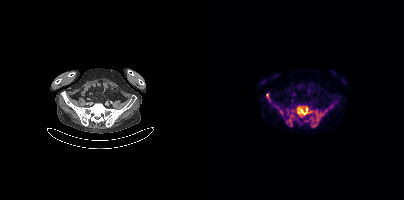
Coordinates are pixels of the whole 404×200 image, on the PET (right) panel. (showing 6 of 10 foci) PSMA-avid tumor lesion bounding boxes (x0, y0)-(x1, y1): (297, 106)-(311, 117) / (309, 115)-(322, 127) / (285, 114)-(294, 126) / (266, 93)-(268, 98). Small PSMA-avid foci (2 to 4 PET voxels across) near (center x, center y): (305, 120) / (274, 105).